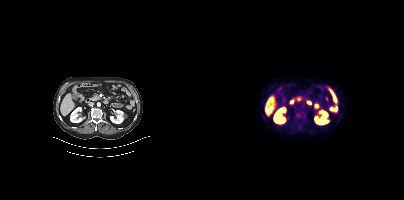
{"modality":"PSMA PET/CT","view":"axial","tracer":"18F-PSMA","image_size":[404,200],"boxes_on":"pet_panel","coord_format":"x0,y0,x1,y1","psma_avid_lesions":false}